- Paired axial CT (left) and PSMA PET (right), 18F tracer
- PET matrix 200×200, 4.1 mm in-plane voxel size
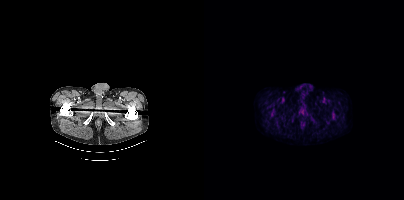
Findings: This slice has no annotated PSMA-avid lesion.